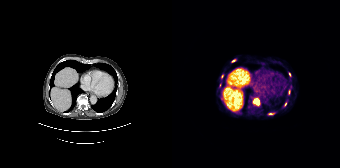
Coordinates are pixels of the whole 340×168 image, on the PET (right) panel. (showing 6 of 8 foci) PSMA-avid tumor lesion bounding boxes (x1, y1, x2, y2): x1=253 y1=99 x2=259 y2=104; x1=268 y1=113 x2=273 y2=114. Small PSMA-avid foci (2 to 4 PET voxels across) near (center x, center y): (289, 74); (233, 60); (285, 104); (221, 76).